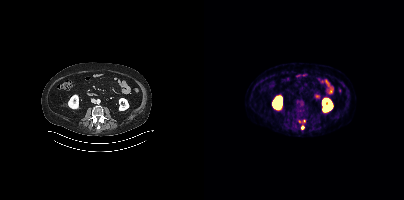
Coordinates are pixels of the whole 404×200 image, on the PET (right) panel. (showing 2 of 3 foci) Small PSMA-avid foci (2 to 4 PET voxels across) near (center x, center y): (304, 121); (299, 121).